- Left: CT. Right: PSMA PET, same axial level, 18F-PSMA tracer
- slice 117 of 421
- PET matrix 200×200, 4.1 mm in-plane voxel size
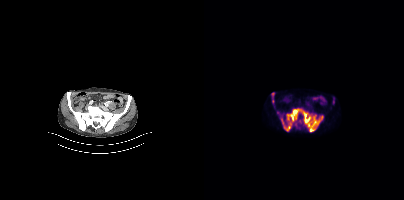
Findings: Coordinates are pixels of the whole 404×200 image, on the PET (right) panel. (showing 4 of 6 foci) PSMA-avid tumor lesion bounding boxes (x1, y1, x2, y2): x1=281 y1=108 x2=323 y2=131 | x1=271 y1=92 x2=274 y2=96. Small PSMA-avid foci (2 to 4 PET voxels across) near (center x, center y): (277, 112) | (333, 101).